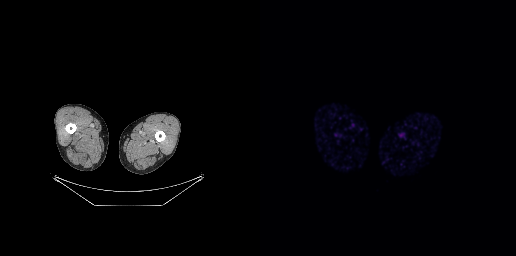
No PSMA-avid tumor lesions on this slice.